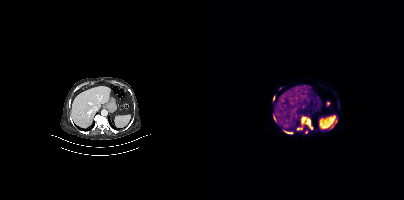
{"modality":"PSMA PET/CT","view":"axial","tracer":"68Ga-PSMA","image_size":[404,200],"boxes_on":"pet_panel","coord_format":"x0,y0,x1,y1","lesion_bboxes":[[301,116,312,129],[296,125,302,130],[283,130,292,134],[273,114,277,122],[273,96,274,101]],"small_foci_centers":[[306,131],[334,124]]}